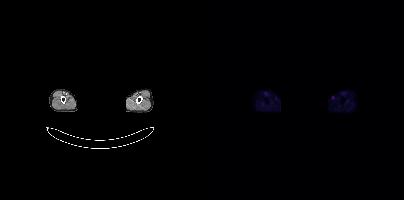
Technique: Left: CT. Right: PSMA PET, same axial level, 18F tracer. PET matrix 200×200, 4.1 mm in-plane voxel size.
Note: De-identified by setting a box covering the face to black before release.
Findings: No PSMA-avid tumor lesions on this slice.